Two-panel axial: CT | PSMA PET, 68Ga tracer. Acquired on GE Discovery 690. PET matrix 256×256, 2.7 mm in-plane voxel size.
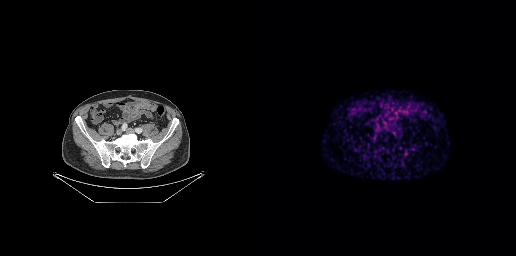
No PSMA-avid tumor lesions on this slice.